- Paired axial CT (left) and PSMA PET (right), [18F]PSMA-1007 tracer
- PET matrix 256×256, 2.7 mm in-plane voxel size
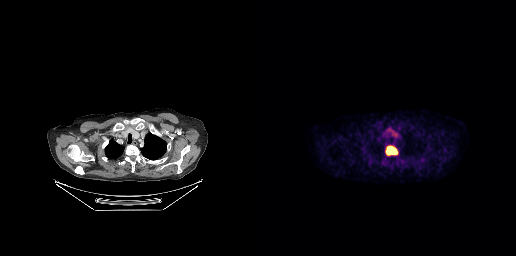
Findings: Coordinates are pixels of the whole 516×256 image, on the PET (right) panel. PSMA-avid tumor lesion bounding box (x0, y0)-(x1, y1): (385, 146)-(397, 155).